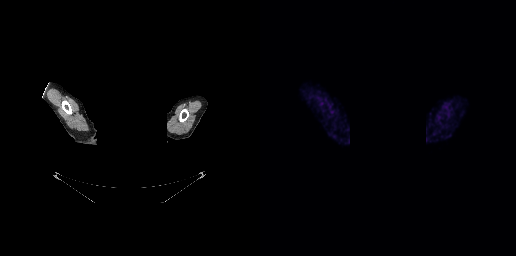
The head region is masked for de-identification.
This slice has no annotated PSMA-avid lesion.